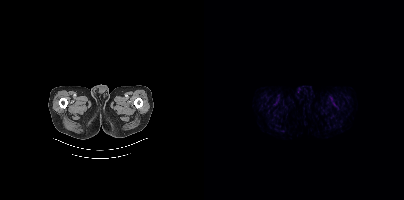
{"image_size":[404,200],"boxes_on":"pet_panel","coord_format":"x0,y0,x1,y1","psma_avid_lesions":false,"modality":"PSMA PET/CT","view":"axial","tracer":"18F-PSMA"}